Paired axial CT (left) and PSMA PET (right), 18F-PSMA tracer. PET matrix 200×200, 4.1 mm in-plane voxel size.
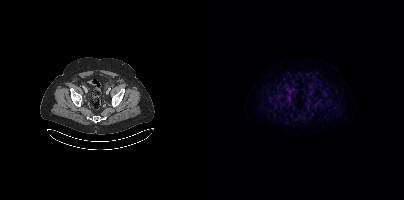
Only PSMA-avid lesion pieces thinner than 2 PET voxels on this slice (not listed).